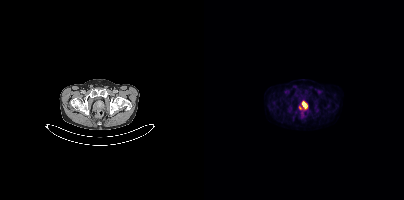
Coordinates are pixels of the whole 404×200 image, on the PET (right) panel. PSMA-avid tumor lesion bounding box (x0, y0)-(x1, y1): (299, 101)-(307, 109).